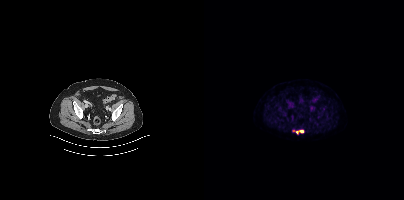
- Left: CT. Right: PSMA PET, same axial level, 18F-PSMA tracer
- acquired on Siemens Biograph mCT Flow 20
Findings: Coordinates are pixels of the whole 404×200 image, on the PET (right) panel. (showing 1 of 3 foci) Small PSMA-avid focus (2 to 4 PET voxels across) near (center x, center y): (301, 131).